The face region was removed for patient privacy by blanking a rectangle over the head.
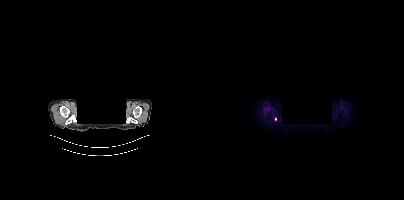
Coordinates are pixels of the whole 404×200 image, on the PET (right) panel. Small PSMA-avid focus (2 to 4 PET voxels across) near (center x, center y): (275, 118).